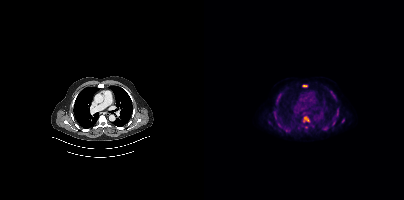
- Paired axial CT (left) and PSMA PET (right), 18F-PSMA tracer
- acquired on Siemens Biograph mCT Flow 20
- PET matrix 200×200, 4.1 mm in-plane voxel size
Findings: Coordinates are pixels of the whole 404×200 image, on the PET (right) panel. (showing 11 of 12 foci) PSMA-avid tumor lesion bounding boxes (x0, y0)-(x1, y1): (303, 116)-(309, 122); (335, 108)-(338, 116); (302, 85)-(307, 87); (332, 120)-(335, 125); (278, 123)-(282, 127); (274, 112)-(276, 118); (333, 96)-(336, 100). Small PSMA-avid foci (2 to 4 PET voxels across) near (center x, center y): (306, 127); (343, 120); (277, 101); (289, 129).